Technique: Two-panel axial: CT | PSMA PET, 18F-PSMA tracer. acquired on GE Discovery 690. PET matrix 256×256, 2.7 mm in-plane voxel size.
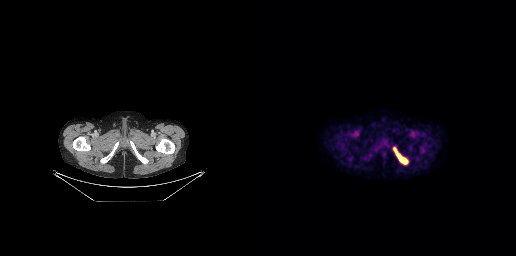
Findings: Coordinates are pixels of the whole 516×256 image, on the PET (right) panel. PSMA-avid tumor lesion bounding box (x1, y1, x2, y2): x1=393 y1=147 x2=407 y2=164.